Technique: Two-panel axial: CT | PSMA PET, 18F-PSMA tracer. slice position z = -64 mm. PET matrix 200×200, 4.1 mm in-plane voxel size.
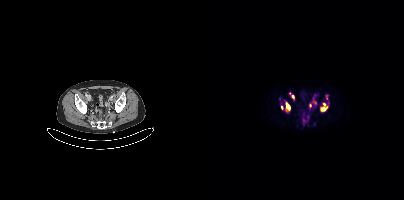
Findings: Coordinates are pixels of the whole 404×200 image, on the PET (right) panel. (showing 7 of 12 foci) PSMA-avid tumor lesion bounding boxes (x0, y0)-(x1, y1): (286, 102)-(290, 112); (320, 103)-(327, 110); (312, 100)-(316, 104); (291, 95)-(294, 100); (326, 95)-(328, 99); (281, 105)-(282, 109). Small PSMA-avid focus (2 to 4 PET voxels across) near (center x, center y): (310, 105).